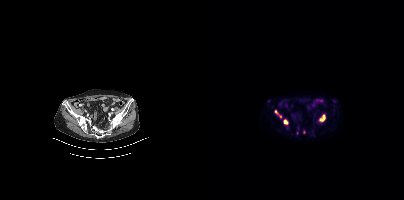
Left: CT. Right: PSMA PET, same axial level, 68Ga tracer. Acquired on Siemens Biograph mCT Flow 20. Slice 97 of 409. PET matrix 200×200, 4.1 mm in-plane voxel size.
Coordinates are pixels of the whole 404×200 image, on the PET (right) panel. PSMA-avid tumor lesion bounding boxes (partial; 2 more foci not listed):
| # | x0 | y0 | x1 | y1 |
|---|---|---|---|---|
| 1 | 319 | 115 | 325 | 121 |
| 2 | 284 | 119 | 287 | 124 |
Small PSMA-avid foci (2 to 4 PET voxels across) near (center x, center y): (276, 111); (334, 101); (269, 101); (304, 132); (280, 116).